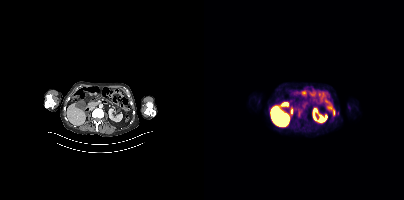
Coordinates are pixels of the whole 404×200 image, on the PET (right) panel. PSMA-avid tumor lesion bounding boxes (x1, y1, x2, y2): x1=331 y1=106 x2=335 y2=115 / x1=298 y1=112 x2=300 y2=116.